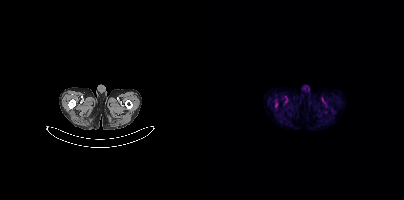
Paired axial CT (left) and PSMA PET (right), [18F]PSMA-1007 tracer. Slice position z = -1728 mm. PET matrix 200×200, 4.1 mm in-plane voxel size. Coordinates are pixels of the whole 404×200 image, on the PET (right) panel. Small PSMA-avid focus (2 to 4 PET voxels across) near (center x, center y): (276, 104).